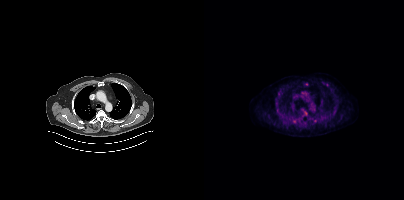
Paired axial CT (left) and PSMA PET (right), 18F-PSMA tracer. Acquired on Siemens Biograph mCT Flow 20. Slice position z = -984 mm. PET matrix 200×200, 4.1 mm in-plane voxel size. Coordinates are pixels of the whole 404×200 image, on the PET (right) panel. PSMA-avid tumor lesion bounding box (x0, y0)-(x1, y1): (302, 110)-(306, 116). Small PSMA-avid foci (2 to 4 PET voxels across) near (center x, center y): (306, 84); (334, 112); (294, 121).